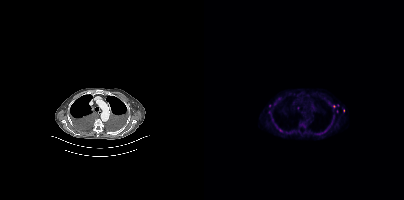
Coordinates are pixels of the whole 404×200 image, on the PET (right) panel. (showing 7 of 9 foci) PSMA-avid tumor lesion bounding boxes (x1, y1, x2, y2): x1=275 y1=124 x2=277 y2=128; x1=317 y1=133 x2=322 y2=134. Small PSMA-avid foci (2 to 4 PET voxels across) near (center x, center y): (280, 130); (298, 108); (325, 130); (269, 105); (333, 106).
modality: PSMA PET/CT | tracer: 18F | view: axial | PET matrix: 200×200